Two-panel axial: CT | PSMA PET, [18F]PSMA-1007 tracer. Slice position z = -112 mm. PET matrix 256×256, 2.7 mm in-plane voxel size. An anonymization step blacked out a rectangle over the head in this scan.
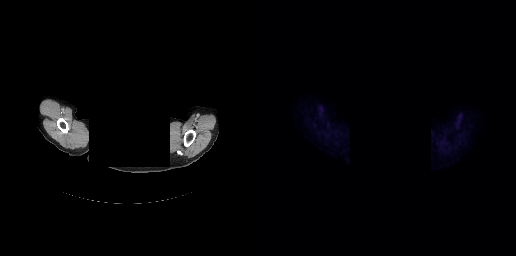
No PSMA-avid tumor lesions on this slice.